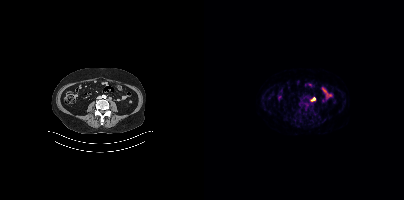
{"modality":"PSMA PET/CT","view":"axial","tracer":"[18F]PSMA-1007","image_size":[404,200],"boxes_on":"pet_panel","coord_format":"x0,y0,x1,y1","lesion_bboxes":[[311,97,315,101]]}